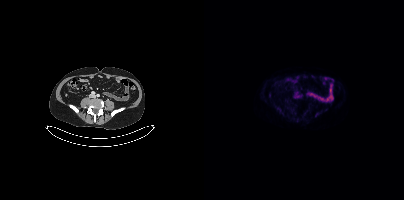
Negative for PSMA-avid disease on this slice.